modality: PSMA PET/CT | tracer: 18F-PSMA | view: axial | PET matrix: 200×200
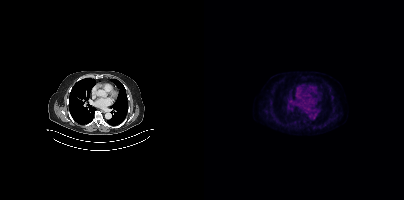
Negative for PSMA-avid disease on this slice.